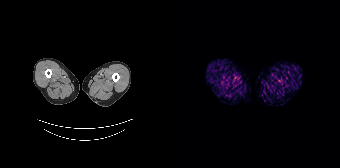
{"modality":"PSMA PET/CT","view":"axial","tracer":"[68Ga]Ga-PSMA-11","image_size":[340,168],"boxes_on":"pet_panel","coord_format":"x0,y0,x1,y1","psma_avid_lesions":false}